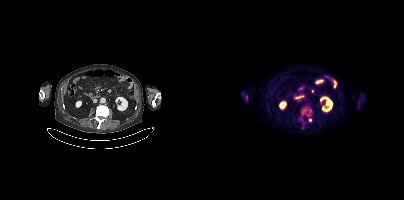
{"modality":"PSMA PET/CT","view":"axial","tracer":"18F-PSMA","image_size":[404,200],"boxes_on":"pet_panel","coord_format":"x0,y0,x1,y1","partial":true,"lesion_bboxes":[[301,109,311,121]],"small_foci_centers":[[301,119]]}